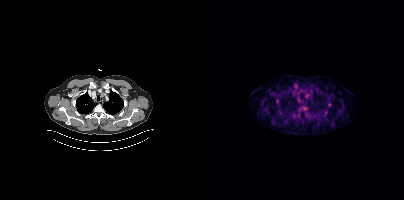
Coordinates are pixels of the whole 404×200 image, on the PET (right) panel. Small PSMA-avid foci (2 to 4 PET voxels across) near (center x, center y): (277, 100) / (306, 95) / (299, 99) / (329, 104). Paired axial CT (left) and PSMA PET (right), [18F]PSMA-1007 tracer.